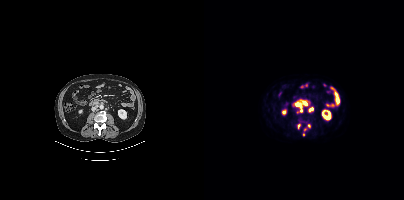
Findings: Coordinates are pixels of the whole 404×200 image, on the PET (right) panel. (showing 5 of 6 foci) PSMA-avid tumor lesion bounding boxes (x0, y0)-(x1, y1): (297, 100)-(309, 112) / (308, 107)-(313, 112). Small PSMA-avid foci (2 to 4 PET voxels across) near (center x, center y): (309, 125) / (299, 125) / (303, 134).
Technique: Two-panel axial: CT | PSMA PET, 18F-PSMA tracer. PET matrix 200×200, 4.1 mm in-plane voxel size.